Technique: Left: CT. Right: PSMA PET, same axial level, [68Ga]Ga-PSMA-11 tracer. acquired on GE Discovery 690.
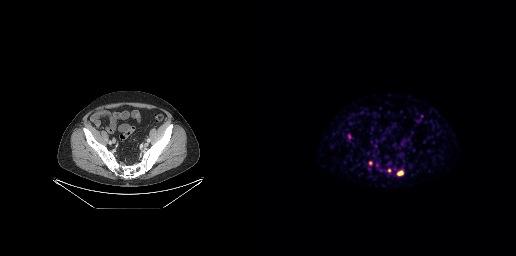
Findings: Coordinates are pixels of the whole 516×256 image, on the PET (right) panel. (showing 2 of 3 foci) PSMA-avid tumor lesion bounding box (x0, y0)-(x1, y1): (397, 171)-(402, 175). Small PSMA-avid focus (2 to 4 PET voxels across) near (center x, center y): (389, 170).